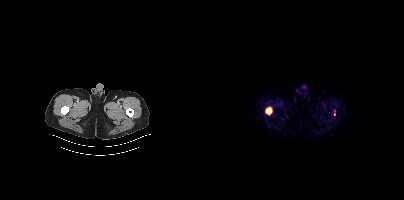
Coordinates are pixels of the whole 404×200 image, on the PET (right) panel. (showing 1 of 2 foci) PSMA-avid tumor lesion bounding box (x1, y1, x2, y2): x1=266 y1=107 x2=271 y2=114.